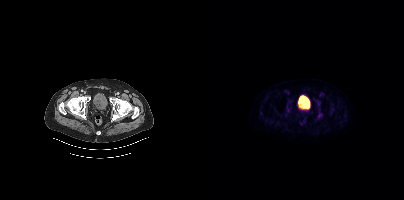
Left: CT. Right: PSMA PET, same axial level, 18F-PSMA tracer. Acquired on Siemens Biograph mCT Flow 20. PET matrix 200×200, 4.1 mm in-plane voxel size.
Coordinates are pixels of the whole 404×200 image, on the PET (right) panel. PSMA-avid tumor lesion bounding boxes:
| # | x0 | y0 | x1 | y1 |
|---|---|---|---|---|
| 1 | 286 | 101 | 292 | 112 |
| 2 | 315 | 99 | 320 | 105 |
| 3 | 317 | 113 | 322 | 119 |
Small PSMA-avid foci (2 to 4 PET voxels across) near (center x, center y): (270, 105); (285, 114).